- Left: CT. Right: PSMA PET, same axial level, 18F tracer
- PET matrix 200×200, 4.1 mm in-plane voxel size
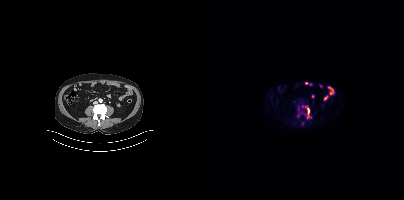
Findings: Coordinates are pixels of the whole 404×200 image, on the PET (right) panel. (showing 1 of 2 foci) PSMA-avid tumor lesion bounding box (x0, y0)-(x1, y1): (302, 106)-(311, 118).